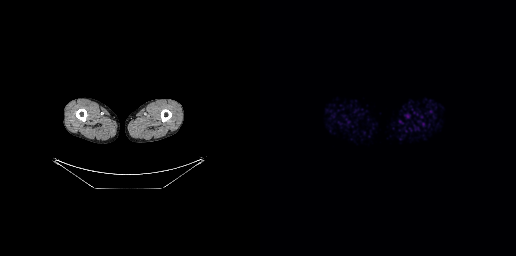
{"modality":"PSMA PET/CT","view":"axial","tracer":"18F-PSMA","image_size":[516,256],"boxes_on":"pet_panel","coord_format":"x0,y0,x1,y1","psma_avid_lesions":false}